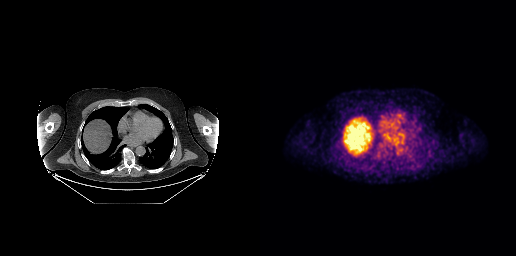
{"image_size":[516,256],"boxes_on":"pet_panel","coord_format":"x0,y0,x1,y1","psma_avid_lesions":false,"modality":"PSMA PET/CT","view":"axial","tracer":"18F-PSMA"}